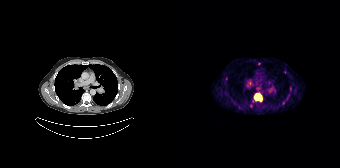
Two-panel axial: CT | PSMA PET, [68Ga]Ga-PSMA-11 tracer. Acquired on Siemens Biograph 64-4R TruePoint.
Coordinates are pixels of the whole 340×168 image, on the PET (right) panel. PSMA-avid tumor lesion bounding boxes (partial; 1 more focus not listed):
| # | x0 | y0 | x1 | y1 |
|---|---|---|---|---|
| 1 | 254 | 93 | 262 | 101 |